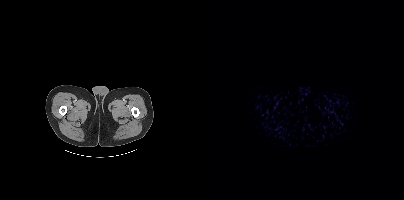
Two-panel axial: CT | PSMA PET, 18F-PSMA tracer. PET matrix 200×200, 4.1 mm in-plane voxel size. No tumor lesions annotated on this slice.